- Left: CT. Right: PSMA PET, same axial level, 68Ga tracer
- acquired on Siemens Biograph mCT Flow 20
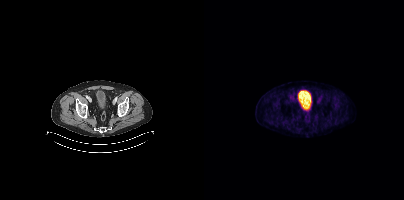
Findings: No tumor lesions annotated on this slice.